- Two-panel axial: CT | PSMA PET, 18F-PSMA tracer
- acquired on Siemens Biograph mCT Flow 20
- the face region was removed for patient privacy by blanking a rectangle over the head
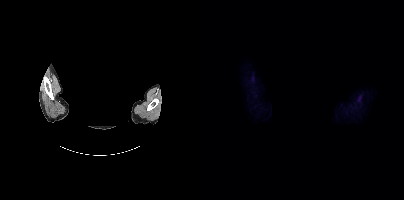
Findings: This slice has no annotated PSMA-avid lesion.